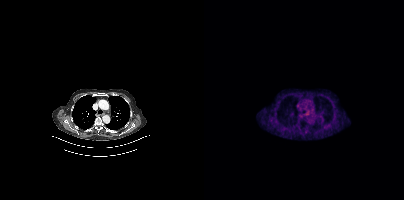
Only PSMA-avid lesion pieces thinner than 2 PET voxels on this slice (not listed).